modality: PSMA PET/CT | tracer: 18F | view: axial | PET matrix: 200×200
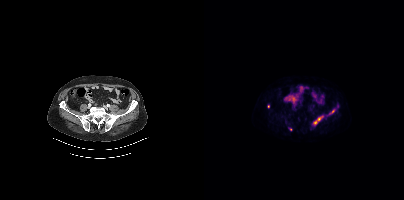
Coordinates are pixels of the whole 404×200 image, on the PET (right) panel. (showing 5 of 6 foci) PSMA-avid tumor lesion bounding boxes (x0,y0,x1,y1): [314,115,324,124], [329,110,334,114]. Small PSMA-avid foci (2 to 4 PET voxels across) near (center x, center y): (337, 106), (290, 129), (268, 106).